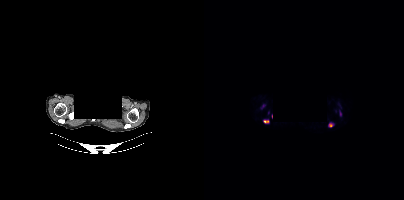
Findings: Coordinates are pixels of the whole 404×200 image, on the PET (right) panel. (showing 3 of 4 foci) PSMA-avid tumor lesion bounding boxes (x1, y1, x2, y2): x1=263 y1=119 x2=269 y2=123 / x1=340 y1=111 x2=341 y2=115. Small PSMA-avid focus (2 to 4 PET voxels across) near (center x, center y): (330, 124).
Technique: Left: CT. Right: PSMA PET, same axial level, 18F-PSMA tracer. slice position z = -246 mm.
Note: Any black rectangle over the head is a privacy mask, not anatomy.